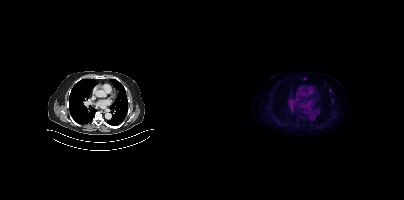
Coordinates are pixels of the whole 404×200 image, on the PET (right) panel. Small PSMA-avid foci (2 to 4 PET voxels across) near (center x, center y): (305, 78) / (329, 90).